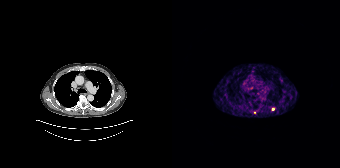
Coordinates are pixels of the whole 340×168 image, on the PET (right) panel. Small PSMA-avid foci (2 to 4 PET voxels across) near (center x, center y): (254, 112) | (273, 109). Left: CT. Right: PSMA PET, same axial level, 68Ga-PSMA tracer. Slice position z = -842 mm.